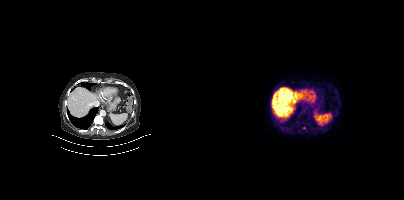
Technique: Two-panel axial: CT | PSMA PET, 18F-PSMA tracer.
Findings: Coordinates are pixels of the whole 404×200 image, on the PET (right) panel. Small PSMA-avid focus (2 to 4 PET voxels across) near (center x, center y): (304, 127).